- Left: CT. Right: PSMA PET, same axial level, 68Ga-PSMA tracer
- acquired on Siemens Biograph 64-4R TruePoint
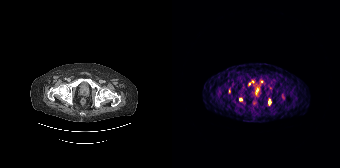
Findings: Coordinates are pixels of the whole 340×168 image, on the PET (right) panel. PSMA-avid tumor lesion bounding boxes (x0,y0,x1,y1): [269,99,271,104], [229,89,230,93]. Small PSMA-avid foci (2 to 4 PET voxels across) near (center x, center y): (261, 81), (240, 99), (282, 96), (249, 83), (252, 81).